Paired axial CT (left) and PSMA PET (right), [18F]PSMA-1007 tracer. Acquired on Siemens Biograph mCT Flow 20. PET matrix 200×200, 4.1 mm in-plane voxel size.
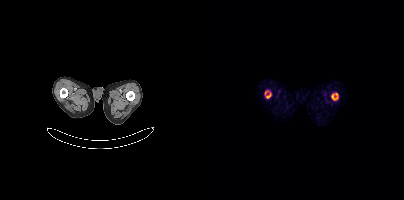
Coordinates are pixels of the whole 404×200 image, on the PET (right) panel. PSMA-avid tumor lesion bounding boxes:
| # | x0 | y0 | x1 | y1 |
|---|---|---|---|---|
| 1 | 331 | 93 | 338 | 100 |
| 2 | 266 | 92 | 271 | 98 |
Small PSMA-avid focus (2 to 4 PET voxels across) near (center x, center y): (266, 92).